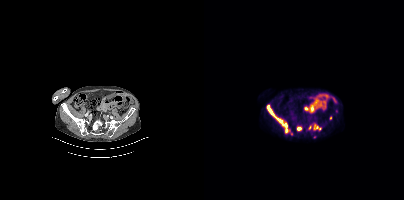
Coordinates are pixels of the whole 404×200 image, on the PET (right) panel. (showing 6 of 8 foci) PSMA-avid tumor lesion bounding boxes (x1, y1, x2, y2): x1=266 y1=105 x2=289 y2=133 | x1=313 y1=124 x2=321 y2=130 | x1=297 y1=126 x2=302 y2=131 | x1=309 y1=125 x2=311 y2=129. Small PSMA-avid foci (2 to 4 PET voxels across) near (center x, center y): (330, 117) | (314, 137).